Paired axial CT (left) and PSMA PET (right), 18F tracer. Slice position z = -1437 mm. PET matrix 200×200, 4.1 mm in-plane voxel size.
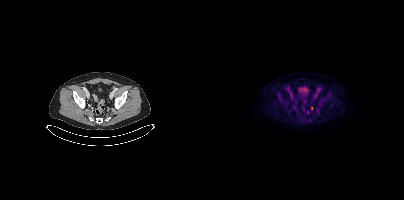
Coordinates are pixels of the whole 404×200 image, on the PET (right) panel. (showing 1 of 2 foci) Small PSMA-avid focus (2 to 4 PET voxels across) near (center x, center y): (311, 108).